modality: PSMA PET/CT | tracer: 18F | view: axial | PET matrix: 200×200
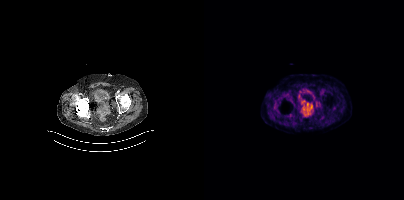
This slice has no annotated PSMA-avid lesion.